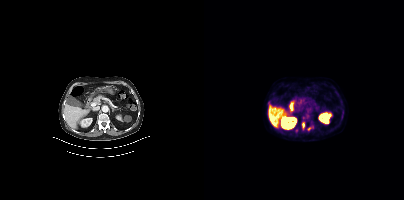
Coordinates are pixels of the whole 404×200 image, on the PET (right) panel. PSMA-avid tumor lesion bounding boxes:
| # | x0 | y0 | x1 | y1 |
|---|---|---|---|---|
| 1 | 302 | 122 | 304 | 128 |
Small PSMA-avid foci (2 to 4 PET voxels across) near (center x, center y): (303, 117); (309, 128).
Paired axial CT (left) and PSMA PET (right), 18F tracer.